Left: CT. Right: PSMA PET, same axial level, [18F]PSMA-1007 tracer. PET matrix 200×200, 4.1 mm in-plane voxel size.
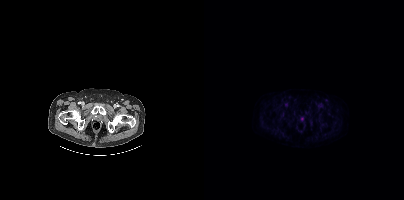
No tumor lesions annotated on this slice.